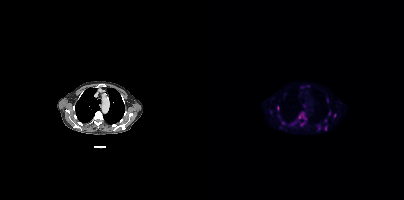
Technique: Left: CT. Right: PSMA PET, same axial level, [18F]PSMA-1007 tracer.
Findings: Coordinates are pixels of the whole 404×200 image, on the PET (right) panel. (showing 7 of 9 foci) PSMA-avid tumor lesion bounding box (x0,y0,x1,y1): [298,113,306,119]. Small PSMA-avid foci (2 to 4 PET voxels across) near (center x, center y): (335, 115); (278, 107); (302, 124); (325, 127); (271, 112); (329, 113).